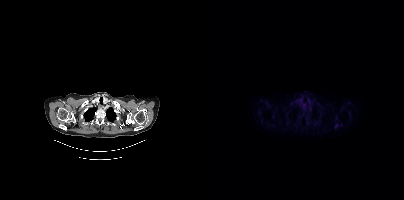
Negative for PSMA-avid disease on this slice.